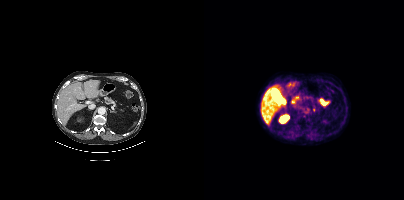
Two-panel axial: CT | PSMA PET, [18F]PSMA-1007 tracer. Slice 206 of 403. This slice has no annotated PSMA-avid lesion.